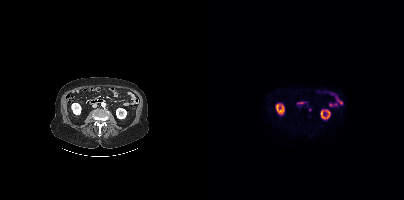
Technique: Two-panel axial: CT | PSMA PET, [18F]PSMA-1007 tracer. acquired on Siemens Biograph mCT Flow 20. PET matrix 200×200, 4.1 mm in-plane voxel size.
Findings: Negative for PSMA-avid disease on this slice.